Technique: Left: CT. Right: PSMA PET, same axial level, [18F]PSMA-1007 tracer. PET matrix 256×256, 2.7 mm in-plane voxel size.
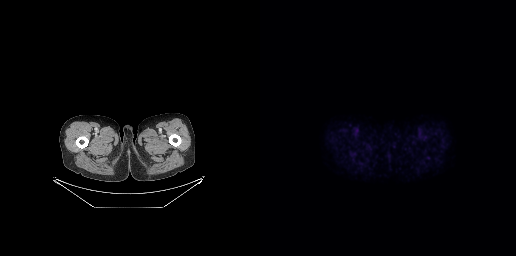
Findings: No tumor lesions annotated on this slice.